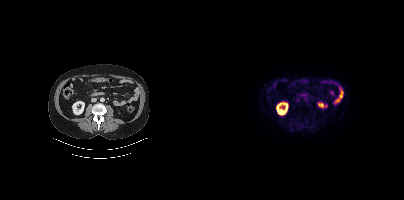
Two-panel axial: CT | PSMA PET, 18F-PSMA tracer. Slice position z = -1183 mm. PET matrix 200×200, 4.1 mm in-plane voxel size. Only PSMA-avid lesion pieces thinner than 2 PET voxels on this slice (not listed).